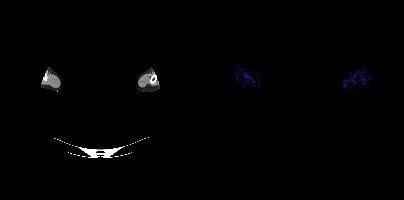
De-identified by setting a box covering the face to black before release.
Negative for PSMA-avid disease on this slice.